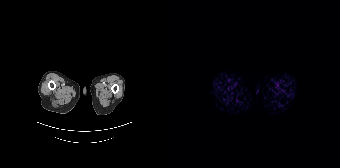
{"image_size":[340,168],"boxes_on":"pet_panel","coord_format":"x0,y0,x1,y1","psma_avid_lesions":false,"modality":"PSMA PET/CT","view":"axial","tracer":"68Ga-PSMA"}